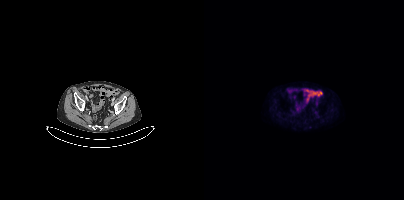
{"image_size":[404,200],"boxes_on":"pet_panel","coord_format":"x0,y0,x1,y1","psma_avid_lesions":false,"modality":"PSMA PET/CT","view":"axial","tracer":"[18F]PSMA-1007"}